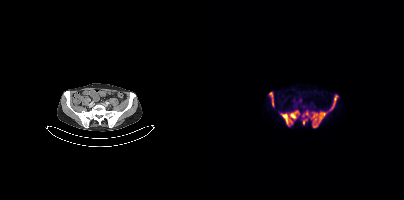
Left: CT. Right: PSMA PET, same axial level, [18F]PSMA-1007 tracer. Acquired on Siemens Biograph mCT Flow 20. Slice 106 of 403. Coordinates are pixels of the whole 404×200 image, on the PET (right) panel. PSMA-avid tumor lesion bounding boxes (x0, y0)-(x1, y1): (302, 110)-(327, 127) / (280, 110)-(299, 126) / (329, 95)-(338, 110) / (269, 92)-(274, 106).